Left: CT. Right: PSMA PET, same axial level, [18F]PSMA-1007 tracer.
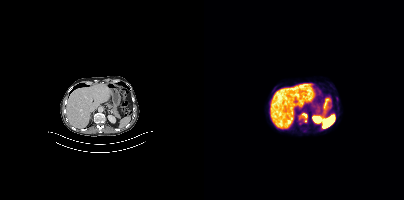
Coordinates are pixels of the whole 404×200 image, on the PET (right) panel. PSMA-avid tumor lesion bounding boxes:
| # | x0 | y0 | x1 | y1 |
|---|---|---|---|---|
| 1 | 302 | 113 | 307 | 121 |